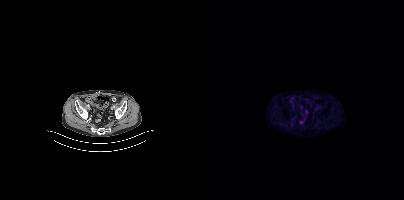
modality: PSMA PET/CT | tracer: 18F-PSMA | view: axial
Negative for PSMA-avid disease on this slice.